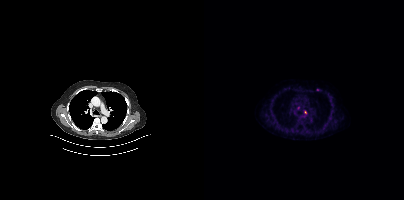
modality: PSMA PET/CT | tracer: 18F-PSMA | view: axial
Coordinates are pixels of the whole 404×200 image, on the PET (right) panel. Small PSMA-avid focus (2 to 4 PET voxels across) near (center x, center y): (305, 112).